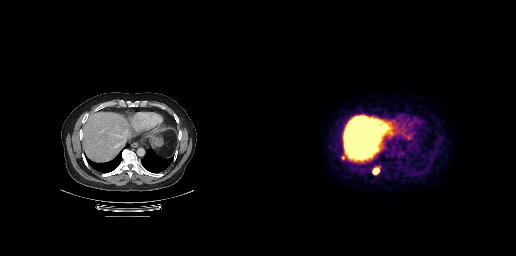
Left: CT. Right: PSMA PET, same axial level, [18F]PSMA-1007 tracer.
Coordinates are pixels of the whole 516×256 image, on the PET (right) panel. PSMA-avid tumor lesion bounding boxes:
| # | x0 | y0 | x1 | y1 |
|---|---|---|---|---|
| 1 | 372 | 168 | 379 | 174 |
Small PSMA-avid focus (2 to 4 PET voxels across) near (center x, center y): (343, 157).